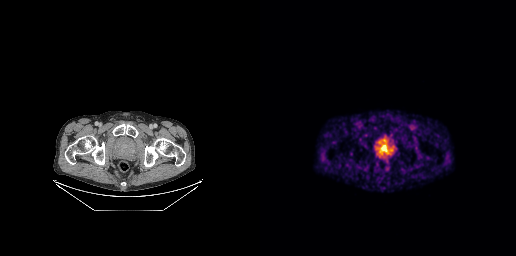
Coordinates are pixels of the whole 516×256 image, on the PET (right) panel. PSMA-avid tumor lesion bounding box (x0, y0)-(x1, y1): (382, 147)-(386, 151).